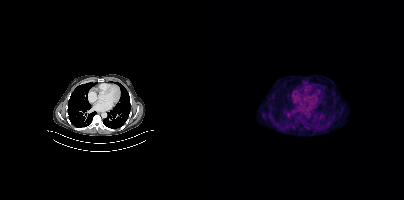
Negative for PSMA-avid disease on this slice.